Two-panel axial: CT | PSMA PET, [18F]PSMA-1007 tracer. PET matrix 200×200, 4.1 mm in-plane voxel size.
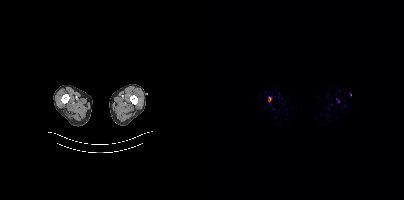
Coordinates are pixels of the whole 404×200 image, on the PET (right) panel. PSMA-avid tumor lesion bounding box (x0, y0)-(x1, y1): (268, 98)-(271, 102).